Left: CT. Right: PSMA PET, same axial level, [18F]PSMA-1007 tracer. PET matrix 200×200, 4.1 mm in-plane voxel size.
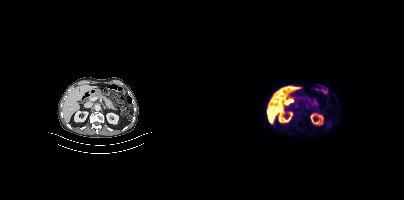
Negative for PSMA-avid disease on this slice.